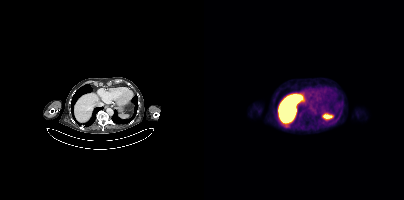
Findings: This slice has no annotated PSMA-avid lesion.
Technique: Left: CT. Right: PSMA PET, same axial level, 18F tracer.